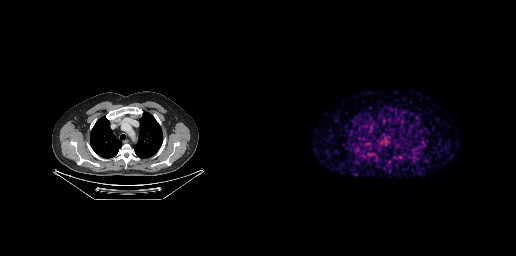
Left: CT. Right: PSMA PET, same axial level, 68Ga tracer. Acquired on GE Discovery 690. Slice 218 of 263. PET matrix 256×256, 2.7 mm in-plane voxel size. Negative for PSMA-avid disease on this slice.